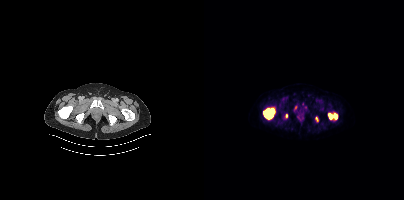
modality: PSMA PET/CT | tracer: 18F-PSMA | view: axial
Coordinates are pixels of the whole 404×200 image, on the PET (right) panel. (showing 3 of 4 foci) PSMA-avid tumor lesion bounding boxes (x0, y0)-(x1, y1): (263, 108)-(274, 119) | (328, 113)-(337, 119). Small PSMA-avid focus (2 to 4 PET voxels across) near (center x, center y): (286, 115).